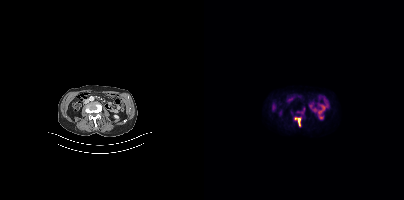
modality: PSMA PET/CT | tracer: 18F | view: axial | PET matrix: 200×200
Coordinates are pixels of the whole 404×200 image, on the PET (right) panel. (showing 1 of 2 foci) PSMA-avid tumor lesion bounding box (x0, y0)-(x1, y1): (294, 117)-(301, 126).